Two-panel axial: CT | PSMA PET, 18F-PSMA tracer. Slice position z = -1160 mm. PET matrix 200×200, 4.1 mm in-plane voxel size.
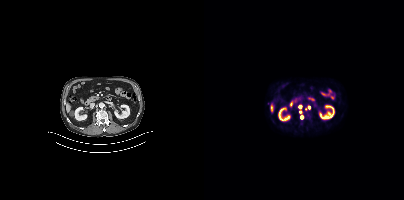
Coordinates are pixels of the whole 404×200 image, on the PET (right) panel. (showing 4 of 5 foci) Small PSMA-avid foci (2 to 4 PET voxels across) near (center x, center y): (302, 116) | (300, 107) | (300, 112) | (308, 107).